Paired axial CT (left) and PSMA PET (right), 18F-PSMA tracer. Slice 462 of 466. The head region is masked for de-identification.
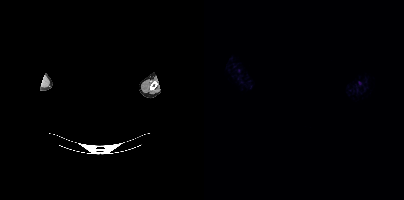
No tumor lesions annotated on this slice.